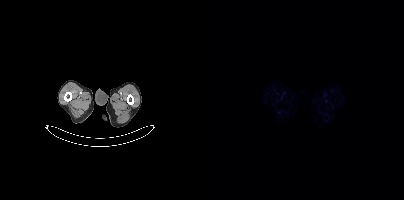
No PSMA-avid tumor lesions on this slice. Paired axial CT (left) and PSMA PET (right), 18F tracer. Slice 14 of 409.